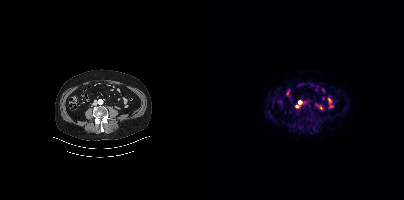
Coordinates are pixels of the whole 404×200 image, on the PET (right) panel. Small PSMA-avid foci (2 to 4 PET voxels across) near (center x, center y): (300, 102); (296, 106).